Two-panel axial: CT | PSMA PET, 18F-PSMA tracer. Slice position z = -474 mm. PET matrix 200×200, 4.1 mm in-plane voxel size.
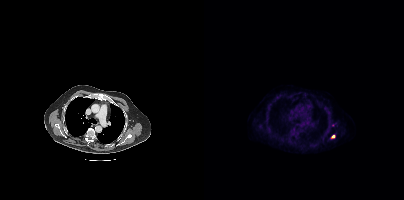
Coordinates are pixels of the whole 404×200 image, on the PET (right) panel. Small PSMA-avid focus (2 to 4 PET voxels across) near (center x, center y): (333, 136).